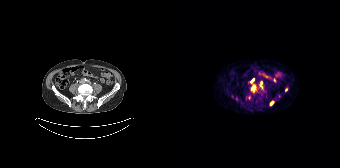
{"modality":"PSMA PET/CT","view":"axial","tracer":"[68Ga]Ga-PSMA-11","image_size":[340,168],"boxes_on":"pet_panel","coord_format":"x0,y0,x1,y1","partial":true,"lesion_bboxes":[[251,85,256,92],[260,81,262,88]],"small_foci_centers":[[271,103],[252,79]]}